modality: PSMA PET/CT | tracer: 18F-PSMA | view: axial | PET matrix: 200×200
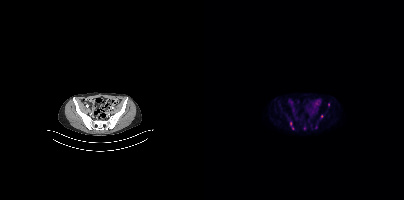
Coordinates are pixels of the whole 404×200 image, on the PET (right) panel. Small PSMA-avid foci (2 to 4 PET voxels across) near (center x, center y): (321, 116) | (328, 104).